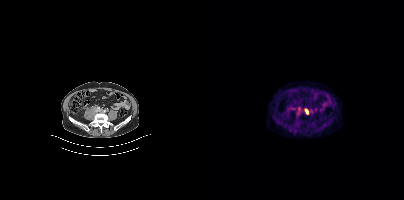
- Paired axial CT (left) and PSMA PET (right), 18F tracer
- acquired on Siemens Biograph mCT Flow 20
- slice 126 of 387
- PET matrix 200×200, 4.1 mm in-plane voxel size
Findings: Coordinates are pixels of the whole 404×200 image, on the PET (right) panel. PSMA-avid tumor lesion bounding box (x0,y0,x1,y1): [305,109,308,114]. Small PSMA-avid focus (2 to 4 PET voxels across) near (center x, center y): (298, 111).